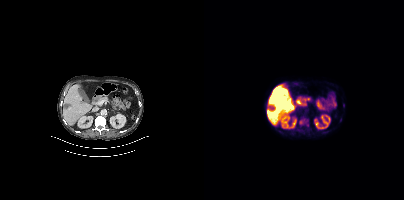
Coordinates are pixels of the whole 404×200 image, on the PET (right) panel. PSMA-avid tumor lesion bounding boxes (x0,y0,x1,y1): [299,118,308,126], [343,103,344,107].